Paired axial CT (left) and PSMA PET (right), 68Ga-PSMA tracer. Acquired on Siemens Biograph 64-4R TruePoint. Slice 153 of 195.
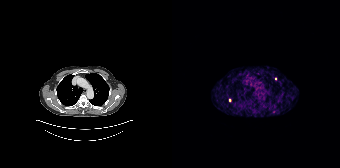
Coordinates are pixels of the whole 340×168 image, on the PET (right) panel. Small PSMA-avid foci (2 to 4 PET voxels across) near (center x, center y): (275, 78) | (229, 100).